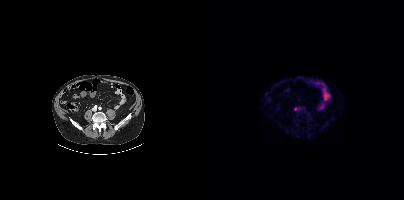
Paired axial CT (left) and PSMA PET (right), [18F]PSMA-1007 tracer. Acquired on Siemens Biograph mCT Flow 20. PET matrix 200×200, 4.1 mm in-plane voxel size. Coordinates are pixels of the whole 404×200 image, on the PET (right) panel. Small PSMA-avid focus (2 to 4 PET voxels across) near (center x, center y): (295, 108).